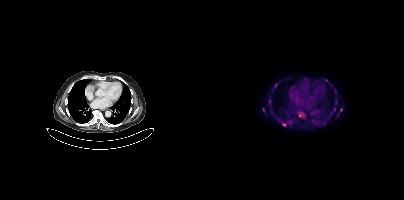
Findings: Coordinates are pixels of the whole 404×200 image, on the PET (right) panel. (showing 7 of 9 foci) PSMA-avid tumor lesion bounding box (x0,y0,x1,y1): [299,112,303,116]. Small PSMA-avid foci (2 to 4 PET voxels across) near (center x, center y): (283, 124), (270, 100), (326, 80), (263, 109), (341, 110), (334, 109).
Technique: Two-panel axial: CT | PSMA PET, 18F tracer. PET matrix 200×200, 4.1 mm in-plane voxel size.